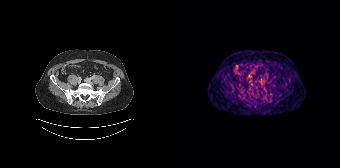
No tumor lesions annotated on this slice.